Technique: Two-panel axial: CT | PSMA PET, [18F]PSMA-1007 tracer. acquired on GE Discovery 690.
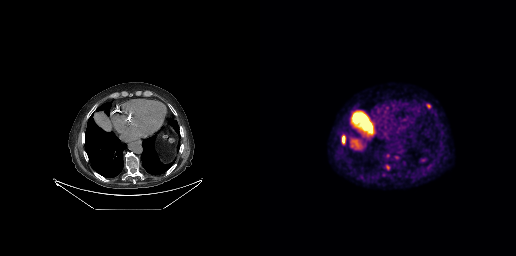
Findings: Coordinates are pixels of the whole 516×256 image, on the PET (right) panel. PSMA-avid tumor lesion bounding box (x0, y0)-(x1, y1): (342, 138)-(345, 143). Small PSMA-avid foci (2 to 4 PET voxels across) near (center x, center y): (428, 106) / (387, 167).